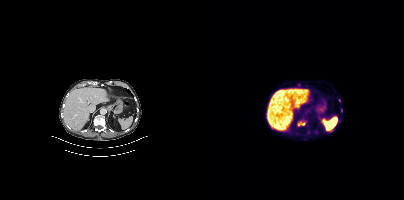
Two-panel axial: CT | PSMA PET, 18F-PSMA tracer. Acquired on Siemens Biograph mCT Flow 20. Slice position z = -618 mm. Coordinates are pixels of the whole 404×200 image, on the PET (right) panel. (showing 3 of 4 foci) Small PSMA-avid foci (2 to 4 PET voxels across) near (center x, center y): (303, 124) | (341, 110) | (298, 84).